modality: PSMA PET/CT | tracer: 68Ga | view: axial
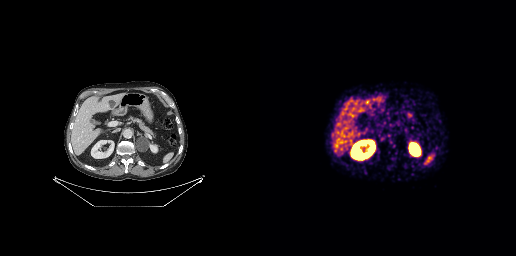
No PSMA-avid tumor lesions on this slice.